Paired axial CT (left) and PSMA PET (right), [18F]PSMA-1007 tracer.
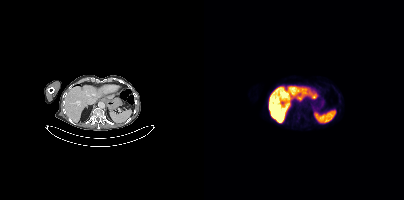
No PSMA-avid tumor lesions on this slice.